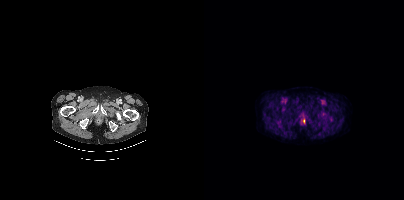
Negative for PSMA-avid disease on this slice.